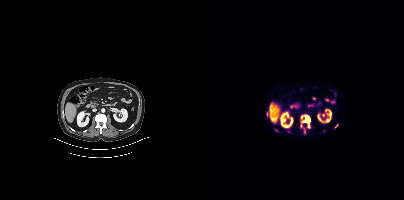
Findings: Coordinates are pixels of the whole 404×200 image, on the PET (right) panel. (showing 7 of 8 foci) PSMA-avid tumor lesion bounding boxes (x0,y0,x1,y1): [303,115,310,123]; [303,129,305,133]; [266,112,268,116]. Small PSMA-avid foci (2 to 4 PET voxels across) near (center x, center y): (308, 126); (275, 130); (301, 116); (336, 126).
- Left: CT. Right: PSMA PET, same axial level, 18F-PSMA tracer
- acquired on Siemens Biograph mCT Flow 20
- PET matrix 200×200, 4.1 mm in-plane voxel size